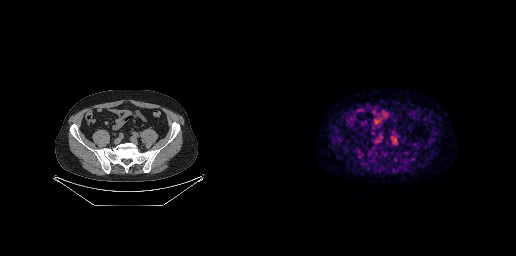
- Two-panel axial: CT | PSMA PET, 18F-PSMA tracer
- PET matrix 256×256, 2.7 mm in-plane voxel size
Findings: Coordinates are pixels of the whole 516×256 image, on the PET (right) panel. PSMA-avid tumor lesion bounding box (x0,y0,x1,y1): [358,152,363,158].